Two-panel axial: CT | PSMA PET, 18F tracer.
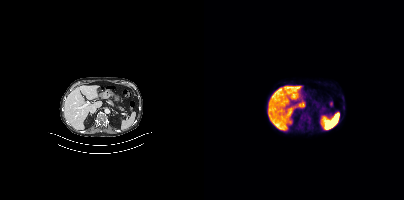
Coordinates are pixels of the whole 404×200 image, on the PET (right) panel. PSMA-avid tumor lesion bounding box (x0,y0,x1,y1): [305,116,311,122].